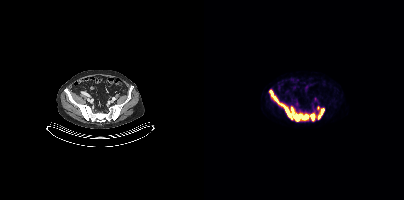
Findings: Coordinates are pixels of the whole 404×200 image, on the PET (right) panel. (showing 3 of 4 foci) PSMA-avid tumor lesion bounding boxes (x0,y0,x1,y1): [269,90,308,121] [318,108,324,118] [311,114,314,120].
Technique: Left: CT. Right: PSMA PET, same axial level, 18F tracer. PET matrix 200×200, 4.1 mm in-plane voxel size.